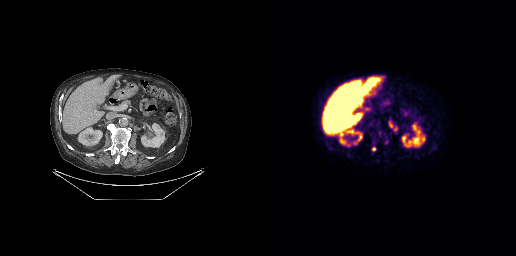
Coordinates are pixels of the whole 516×256 image, on the PET (right) panel. PSMA-avid tumor lesion bounding boxes (x0, y0)-(x1, y1): (389, 120)-(397, 131); (372, 147)-(376, 151).